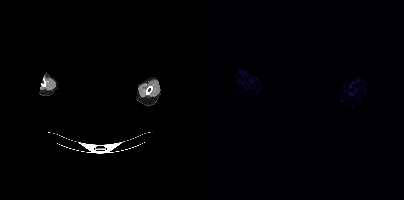
{"modality":"PSMA PET/CT","view":"axial","tracer":"[68Ga]Ga-PSMA-11","image_size":[404,200],"boxes_on":"pet_panel","coord_format":"x0,y0,x1,y1","de-identification":"facial region redacted","psma_avid_lesions":false}